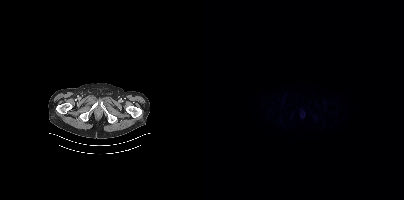
Negative for PSMA-avid disease on this slice.